- Left: CT. Right: PSMA PET, same axial level, [18F]PSMA-1007 tracer
- PET matrix 200×200, 4.1 mm in-plane voxel size
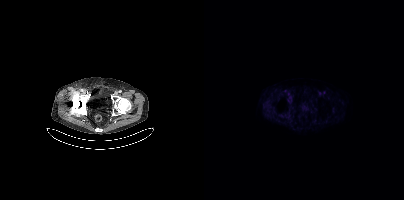
Findings: No tumor lesions annotated on this slice.